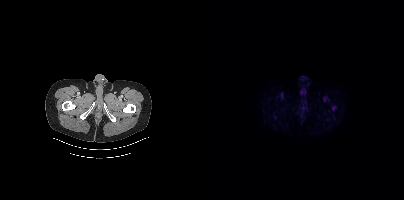
Coordinates are pixels of the whole 404×200 image, on the PET (right) panel. Small PSMA-avid focus (2 to 4 PET voxels across) near (center x, center y): (333, 108).